Left: CT. Right: PSMA PET, same axial level, [18F]PSMA-1007 tracer.
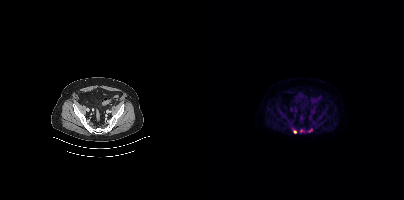
Coordinates are pixels of the whole 404×200 image, on the PET (right) panel. Small PSMA-avid foci (2 to 4 PET voxels across) near (center x, center y): (294, 131); (309, 130); (301, 130).